modality: PSMA PET/CT | tracer: 18F | view: axial
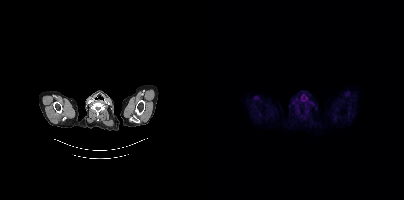
No tumor lesions annotated on this slice.